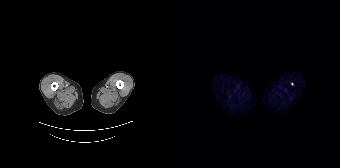
Findings: Only PSMA-avid lesion pieces thinner than 2 PET voxels on this slice (not listed).
- Two-panel axial: CT | PSMA PET, 68Ga tracer